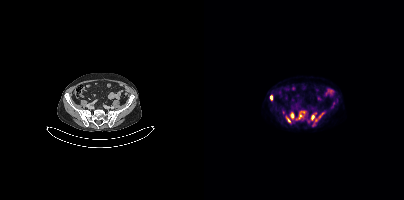
Coordinates are pixels of the whole 404×200 image, on the PET (right) panel. (showing 8 of 12 foci) PSMA-avid tumor lesion bounding boxes (x0, y0)-(x1, y1): (298, 111)-(304, 119) | (290, 112)-(294, 118) | (311, 115)-(314, 120) | (270, 96)-(272, 100) | (286, 117)-(290, 122). Small PSMA-avid foci (2 to 4 PET voxels across) near (center x, center y): (319, 116) | (315, 120) | (322, 113).